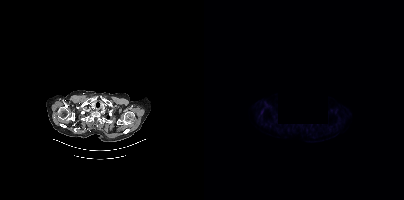
Some pixels were blanked for anonymization. Paired axial CT (left) and PSMA PET (right), 18F tracer. Slice 314 of 377. PET matrix 200×200, 4.1 mm in-plane voxel size. Coordinates are pixels of the whole 404×200 image, on the PET (right) panel. PSMA-avid tumor lesion bounding box (x0,y0,x1,y1): [261,109,263,114].